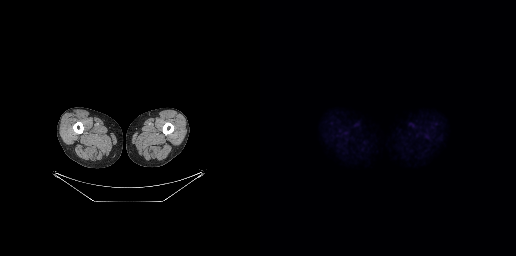
Paired axial CT (left) and PSMA PET (right), 18F-PSMA tracer. Acquired on GE Discovery 690. No PSMA-avid tumor lesions on this slice.